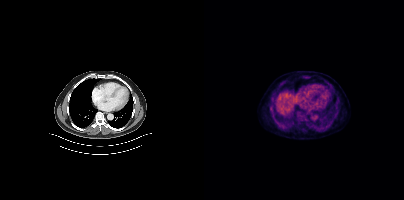
Coordinates are pixels of the whole 404×200 image, on the PET (right) panel. Small PSMA-avid focus (2 to 4 PET voxels across) near (center x, center y): (271, 109). Left: CT. Right: PSMA PET, same axial level, 18F tracer. Slice 278 of 433.